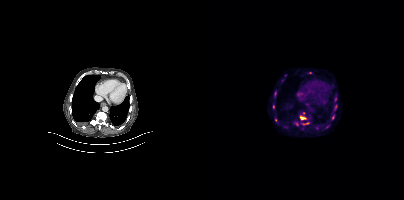
Paired axial CT (left) and PSMA PET (right), [18F]PSMA-1007 tracer. Slice 200 of 373. Coordinates are pixels of the whole 404×200 image, on the PET (right) panel. PSMA-avid tumor lesion bounding boxes (x1, y1, x2, y2): x1=299 y1=115 x2=306 y2=120 | x1=301 y1=122 x2=309 y2=125 | x1=334 y1=104 x2=337 y2=110 | x1=332 y1=114 x2=334 y2=119. Small PSMA-avid foci (2 to 4 PET voxels across) near (center x, center y): (296, 123) | (310, 72) | (273, 106) | (304, 113) | (275, 93) | (285, 75) | (327, 126) | (282, 80).